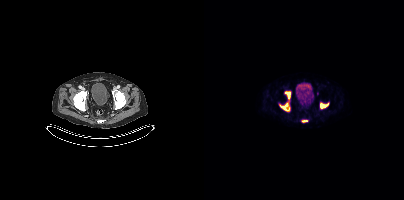
Paired axial CT (left) and PSMA PET (right), 18F tracer. PET matrix 200×200, 4.1 mm in-plane voxel size. Coordinates are pixels of the whole 404×200 image, on the PET (right) panel. PSMA-avid tumor lesion bounding boxes (x0, y0)-(x1, y1): (280, 103)-(289, 110) / (320, 103)-(328, 108) / (285, 91)-(290, 99) / (302, 120)-(307, 121).